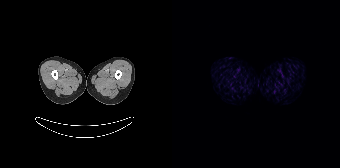
Technique: Two-panel axial: CT | PSMA PET, [68Ga]Ga-PSMA-11 tracer.
Findings: This slice has no annotated PSMA-avid lesion.